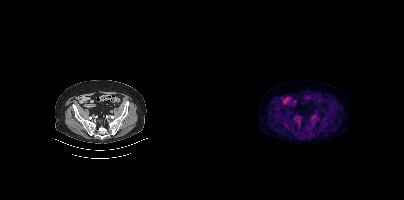
modality: PSMA PET/CT | tracer: 18F-PSMA | view: axial
Negative for PSMA-avid disease on this slice.